modality: PSMA PET/CT | tracer: 18F | view: axial
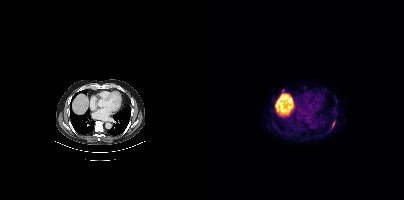
Coordinates are pixels of the whole 404×200 image, on the PET (right) panel. PSMA-avid tumor lesion bounding box (x0, y0)-(x1, y1): (331, 121)-(335, 128).